modality: PSMA PET/CT | tracer: [18F]PSMA-1007 | view: axial
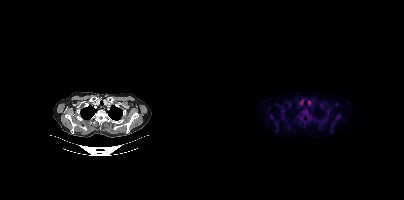
Coordinates are pixels of the whole 404×200 image, on the PET (right) panel. (showing 5 of 7 foci) Small PSMA-avid foci (2 to 4 PET voxels across) near (center x, center y): (271, 116); (336, 117); (328, 109); (282, 111); (276, 123).